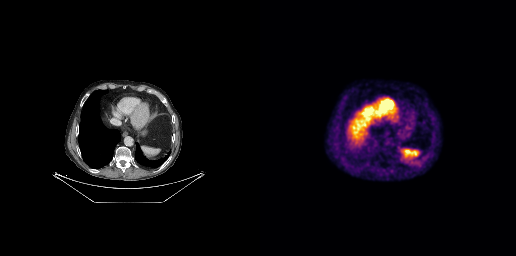
This slice has no annotated PSMA-avid lesion.